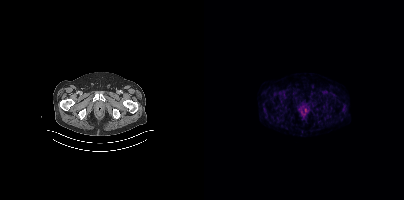
{"modality":"PSMA PET/CT","view":"axial","tracer":"[68Ga]Ga-PSMA-11","image_size":[404,200],"boxes_on":"pet_panel","coord_format":"x0,y0,x1,y1","psma_avid_lesions":false}